- Paired axial CT (left) and PSMA PET (right), 18F tracer
- slice position z = 344 mm
- PET matrix 200×200, 4.1 mm in-plane voxel size
- facial anatomy redacted by setting a rectangular region of the head to black
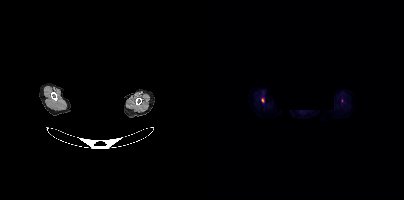
Findings: Coordinates are pixels of the whole 404×200 image, on the PET (right) panel. (showing 1 of 2 foci) PSMA-avid tumor lesion bounding box (x0,y0,x1,y1): [261,98,264,102].